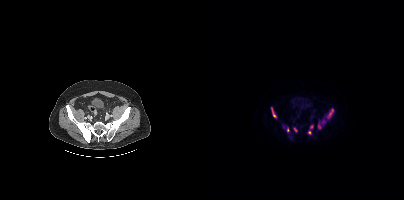
Left: CT. Right: PSMA PET, same axial level, 18F-PSMA tracer. Acquired on Siemens Biograph mCT Flow 20. PET matrix 200×200, 4.1 mm in-plane voxel size. Coordinates are pixels of the whole 404×200 image, on the PET (right) panel. PSMA-avid tumor lesion bounding boxes (x0,y0,x1,y1): [327,109,333,118] [271,107,276,117] [293,127,296,131]. Small PSMA-avid foci (2 to 4 PET voxels across) near (center x, center y): (288, 129) (319, 125) (309, 132) (311, 126).